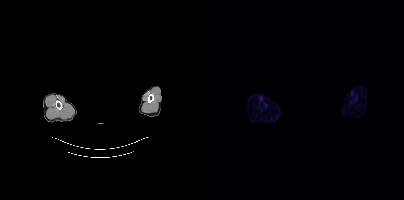
{"modality":"PSMA PET/CT","view":"axial","tracer":"18F","image_size":[404,200],"boxes_on":"pet_panel","coord_format":"x0,y0,x1,y1","psma_avid_lesions":false,"deidentification":"head region blacked out before release"}